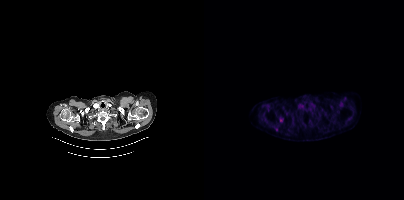
modality: PSMA PET/CT | tracer: [18F]PSMA-1007 | view: axial
Coordinates are pixels of the whole 404×200 image, on the PET (right) panel. Small PSMA-avid focus (2 to 4 PET voxels across) near (center x, center y): (281, 120).